Technique: Two-panel axial: CT | PSMA PET, 18F tracer. PET matrix 200×200, 4.1 mm in-plane voxel size.
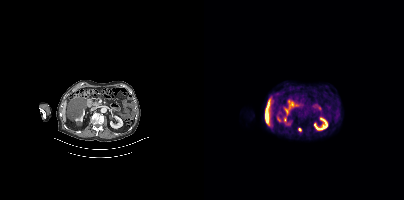
Findings: Coordinates are pixels of the whole 404×200 image, on the PET (right) panel. Small PSMA-avid focus (2 to 4 PET voxels across) near (center x, center y): (299, 129).